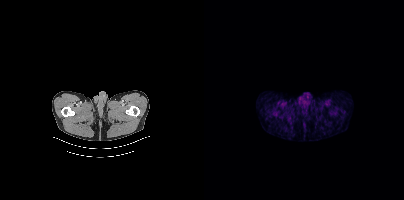
Left: CT. Right: PSMA PET, same axial level, [18F]PSMA-1007 tracer. No tumor lesions annotated on this slice.